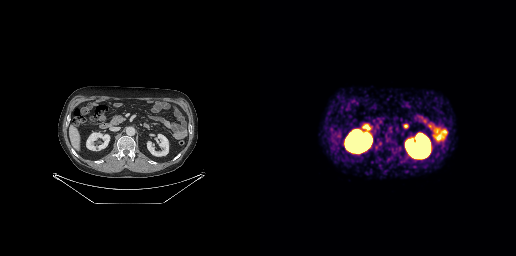
{"image_size":[516,256],"boxes_on":"pet_panel","coord_format":"x0,y0,x1,y1","psma_avid_lesions":false,"modality":"PSMA PET/CT","view":"axial","tracer":"68Ga"}